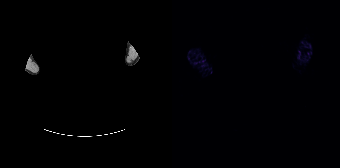
{"modality":"PSMA PET/CT","view":"axial","tracer":"[68Ga]Ga-PSMA-11","image_size":[340,168],"boxes_on":"pet_panel","coord_format":"x0,y0,x1,y1","psma_avid_lesions":false,"deidentification":"privacy mask over head"}